modality: PSMA PET/CT | tracer: 18F-PSMA | view: axial | PET matrix: 200×200
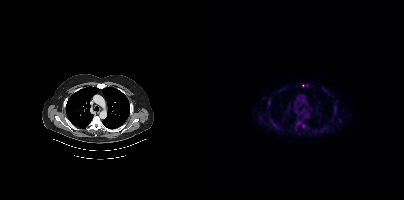
Coordinates are pixels of the whole 404×200 image, on the PET (right) panel. (showing 11 of 12 foci) PSMA-avid tumor lesion bounding boxes (x0, y0)-(x1, y1): (297, 120)-(306, 128); (271, 120)-(278, 128); (333, 108)-(337, 113); (333, 102)-(337, 106); (267, 99)-(271, 104); (303, 83)-(307, 86). Small PSMA-avid foci (2 to 4 PET voxels across) near (center x, center y): (313, 130); (323, 128); (299, 132); (268, 112); (261, 118).